modality: PSMA PET/CT | tracer: 68Ga | view: axial | PET matrix: 256×256
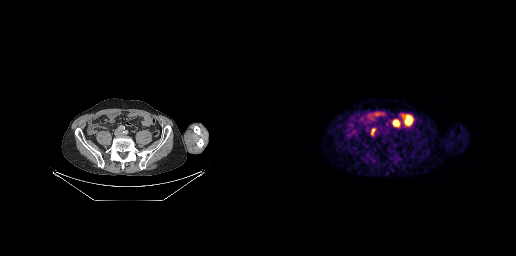
Coordinates are pixels of the whole 516×256 image, on the PET (right) panel. PSMA-avid tumor lesion bounding box (x0,y0,x1,y1): [371,128,375,135].